Two-panel axial: CT | PSMA PET, 68Ga-PSMA tracer. Acquired on Siemens Biograph 64-4R TruePoint. PET matrix 168×168, 4.1 mm in-plane voxel size.
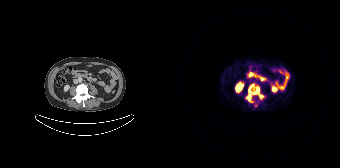
Coordinates are pixels of the whole 340×168 image, on the PET (right) panel. PSMA-avid tumor lesion bounding boxes:
| # | x0 | y0 | x1 | y1 |
|---|---|---|---|---|
| 1 | 246 | 84 | 259 | 101 |
Small PSMA-avid focus (2 to 4 PET voxels across) near (center x, center y): (261, 96).